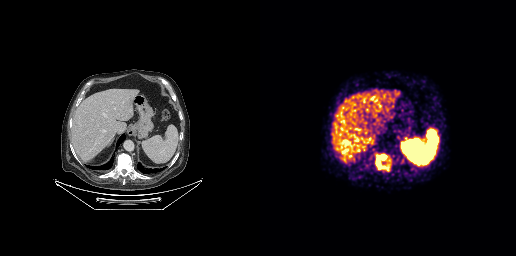
modality: PSMA PET/CT | tracer: 68Ga-PSMA | view: axial | PET matrix: 256×256
Coordinates are pixels of the whole 516×256 image, on the PET (right) panel. PSMA-avid tumor lesion bounding box (x0,y0,x1,y1): [375,154,389,171]. Small PSMA-avid focus (2 to 4 PET voxels across) near (center x, center y): (389, 160).